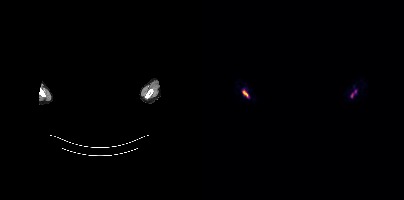
{"image_size":[404,200],"boxes_on":"pet_panel","coord_format":"x0,y0,x1,y1","lesion_bboxes":[[242,90,248,97],[350,89,357,97]],"redaction":"head region blacked out before release","modality":"PSMA PET/CT","view":"axial","tracer":"68Ga"}